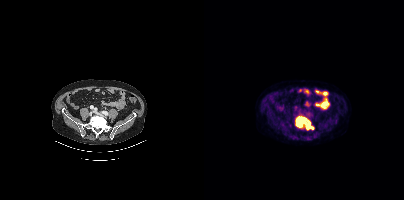
{"modality":"PSMA PET/CT","view":"axial","tracer":"18F","image_size":[404,200],"boxes_on":"pet_panel","coord_format":"x0,y0,x1,y1","lesion_bboxes":[[295,116,313,129]]}